Technique: Left: CT. Right: PSMA PET, same axial level, 18F tracer. acquired on Siemens Biograph mCT Flow 20.
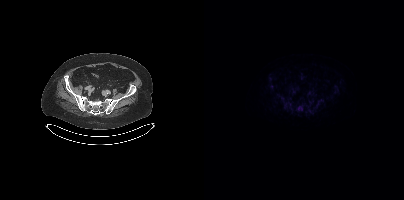
Findings: Coordinates are pixels of the whole 404×200 image, on the PET (right) panel. Small PSMA-avid focus (2 to 4 PET voxels across) near (center x, center y): (299, 107).